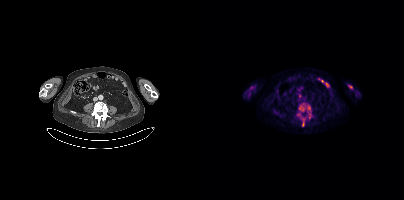
Technique: Two-panel axial: CT | PSMA PET, 18F tracer. slice position z = -104 mm. PET matrix 200×200, 4.1 mm in-plane voxel size.
Findings: Coordinates are pixels of the whole 404×200 image, on the PET (right) panel. PSMA-avid tumor lesion bounding boxes (x1, y1, x2, y2): x1=299 y1=103 x2=311 y2=118 / x1=301 y1=118 x2=305 y2=126. Small PSMA-avid foci (2 to 4 PET voxels across) near (center x, center y): (298, 114) / (350, 87).